Two-panel axial: CT | PSMA PET, 68Ga-PSMA tracer. Acquired on Siemens Biograph mCT Flow 20. PET matrix 200×200, 4.1 mm in-plane voxel size.
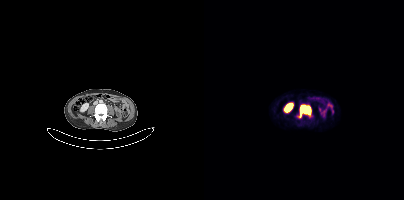
Coordinates are pixels of the whole 404×200 image, on the PET (right) panel. PSMA-avid tumor lesion bounding box (x0,y0,x1,y1): [299,105,311,117].